modality: PSMA PET/CT | tracer: [18F]PSMA-1007 | view: axial | PET matrix: 256×256
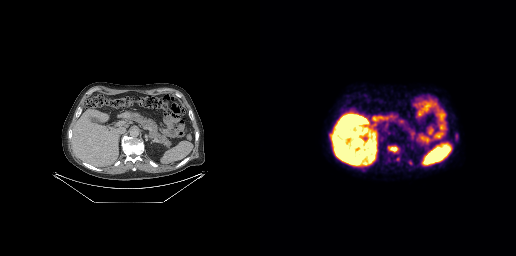
Coordinates are pixels of the whole 516×256 image, on the PET (right) panel. PSMA-avid tumor lesion bounding box (x1, y1, x2, y2): x1=389 y1=147 x2=397 y2=151.